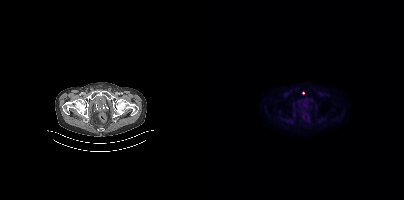
Two-panel axial: CT | PSMA PET, [18F]PSMA-1007 tracer. PET matrix 200×200, 4.1 mm in-plane voxel size. Only PSMA-avid lesion pieces thinner than 2 PET voxels on this slice (not listed).